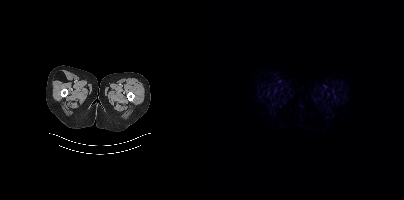
Technique: Paired axial CT (left) and PSMA PET (right), [18F]PSMA-1007 tracer.
Findings: No PSMA-avid tumor lesions on this slice.